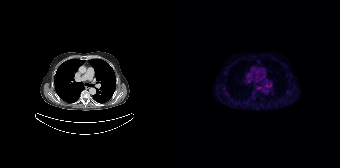
Negative for PSMA-avid disease on this slice. Left: CT. Right: PSMA PET, same axial level, [68Ga]Ga-PSMA-11 tracer. Slice 116 of 165.